modality: PSMA PET/CT | tracer: 18F | view: axial | PET matrix: 200×200
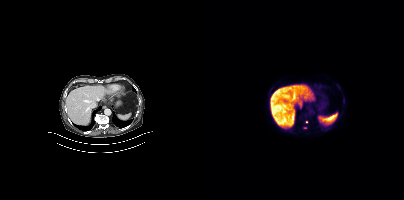
Coordinates are pixels of the whole 404×200 image, on the PET (right) panel. (showing 1 of 2 foci) Small PSMA-avid focus (2 to 4 PET voxels across) near (center x, center y): (306, 121).